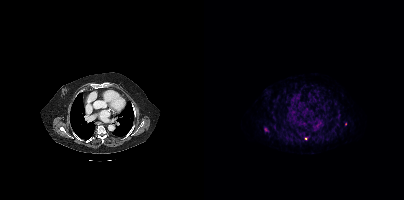
Coordinates are pixels of the whole 404×200 image, on the PET (right) panel. (showing 2 of 3 foci) Small PSMA-avid foci (2 to 4 PET voxels across) near (center x, center y): (345, 123) / (305, 138).